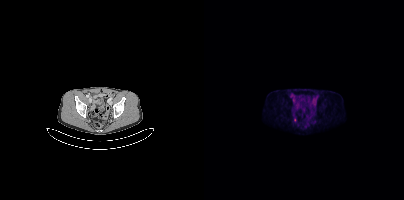
modality: PSMA PET/CT | tracer: 18F | view: axial
Coordinates are pixels of the whole 404×200 image, on the PET (right) panel. Small PSMA-avid focus (2 to 4 PET voxels across) near (center x, center y): (295, 120).